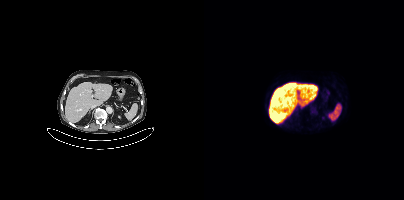
Left: CT. Right: PSMA PET, same axial level, 18F tracer. Slice 221 of 429. Negative for PSMA-avid disease on this slice.